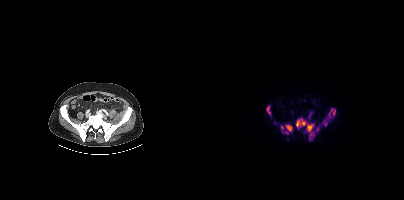
Two-panel axial: CT | PSMA PET, 18F tracer.
Coordinates are pixels of the whole 404×200 image, on the PET (right) panel. PSMA-avid tumor lesion bounding boxes:
| # | x0 | y0 | x1 | y1 |
|---|---|---|---|---|
| 1 | 296 | 118 | 305 | 126 |
| 2 | 328 | 108 | 335 | 117 |
| 3 | 307 | 124 | 313 | 131 |
| 4 | 285 | 125 | 292 | 131 |
| 5 | 321 | 120 | 328 | 126 |
| 6 | 266 | 106 | 270 | 114 |
| 7 | 309 | 134 | 313 | 139 |
| 8 | 280 | 125 | 283 | 129 |
| 9 | 317 | 126 | 319 | 131 |
Small PSMA-avid foci (2 to 4 PET voxels across) near (center x, center y): (286, 132); (274, 122).